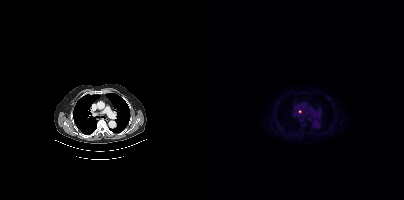
Paired axial CT (left) and PSMA PET (right), 18F-PSMA tracer. Slice position z = -406 mm. Coordinates are pixels of the whole 404×200 image, on the PET (right) panel. Small PSMA-avid focus (2 to 4 PET voxels across) near (center x, center y): (299, 111).